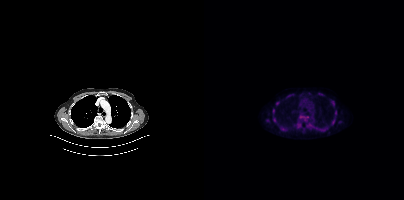
{"image_size":[404,200],"boxes_on":"pet_panel","coord_format":"x0,y0,x1,y1","partial":true,"lesion_bboxes":[[273,109,274,113],[335,110,336,114]],"small_foci_centers":[[332,103],[334,119],[274,119],[277,103],[327,128]],"modality":"PSMA PET/CT","view":"axial","tracer":"18F-PSMA"}